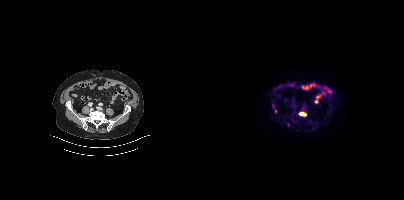
Paired axial CT (left) and PSMA PET (right), [18F]PSMA-1007 tracer. Acquired on Siemens Biograph mCT Flow 20. Slice 139 of 405.
Coordinates are pixels of the whole 404×200 image, on the PET (right) panel. PSMA-avid tumor lesion bounding boxes:
| # | x0 | y0 | x1 | y1 |
|---|---|---|---|---|
| 1 | 299 | 112 | 306 | 116 |
Small PSMA-avid focus (2 to 4 PET voxels across) near (center x, center y): (275, 111).